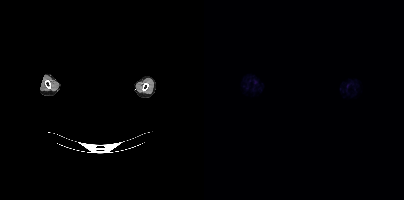
{"modality":"PSMA PET/CT","view":"axial","tracer":"18F-PSMA","image_size":[404,200],"boxes_on":"pet_panel","coord_format":"x0,y0,x1,y1","psma_avid_lesions":false,"de-identification":"privacy mask over head"}